Technique: Left: CT. Right: PSMA PET, same axial level, 18F tracer. acquired on Siemens Biograph mCT Flow 20. slice 208 of 401.
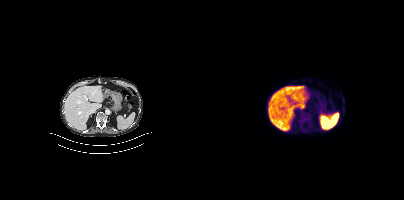
Findings: Only PSMA-avid lesion pieces thinner than 2 PET voxels on this slice (not listed).